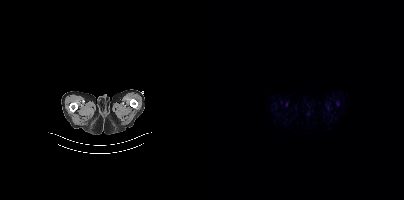
Left: CT. Right: PSMA PET, same axial level, [18F]PSMA-1007 tracer. Acquired on Siemens Biograph mCT Flow 20. This slice has no annotated PSMA-avid lesion.